Two-panel axial: CT | PSMA PET, 18F-PSMA tracer. Acquired on Siemens Biograph mCT Flow 20. PET matrix 200×200, 4.1 mm in-plane voxel size.
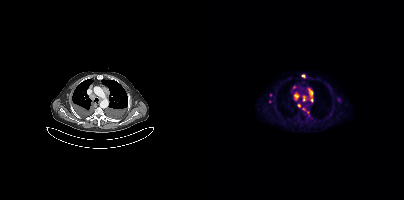
Coordinates are pixels of the whole 404×200 image, on the PET (right) panel. PSMA-avid tumor lesion bounding boxes (partial; 2 more foci not listed):
| # | x0 | y0 | x1 | y1 |
|---|---|---|---|---|
| 1 | 308 | 88 | 313 | 101 |
| 2 | 294 | 93 | 298 | 99 |
| 3 | 303 | 96 | 305 | 101 |
| 4 | 301 | 74 | 305 | 77 |
Small PSMA-avid foci (2 to 4 PET voxels across) near (center x, center y): (299, 105); (270, 94); (269, 101); (303, 108).